Left: CT. Right: PSMA PET, same axial level, [68Ga]Ga-PSMA-11 tracer. Slice position z = -1021 mm. PET matrix 200×200, 4.1 mm in-plane voxel size.
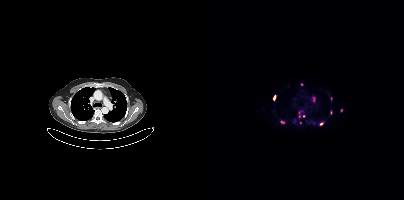
Coordinates are pixels of the whole 404×200 image, on the PET (right) panel. (showing 11 of 12 foci) PSMA-avid tumor lesion bounding boxes (x0, y0)-(x1, y1): (298, 112)-(300, 116) | (273, 95)-(275, 99) | (280, 120)-(284, 123). Small PSMA-avid foci (2 to 4 PET voxels across) near (center x, center y): (321, 123) | (331, 112) | (313, 98) | (331, 98) | (341, 110) | (294, 121) | (300, 122) | (301, 84).